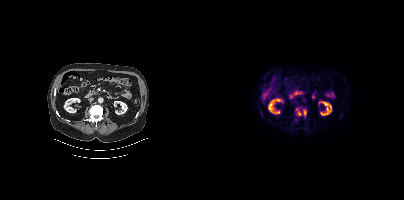
Coordinates are pixels of the whole 404×200 image, on the PET (right) panel. PSMA-avid tumor lesion bounding boxes:
| # | x0 | y0 | x1 | y1 |
|---|---|---|---|---|
| 1 | 303 | 109 | 306 | 116 |
| 2 | 297 | 111 | 301 | 115 |
Small PSMA-avid focus (2 to 4 PET voxels across) near (center x, center y): (296, 108).
Paired axial CT (left) and PSMA PET (right), [18F]PSMA-1007 tracer.